Any black rectangle over the head is a privacy mask, not anatomy.
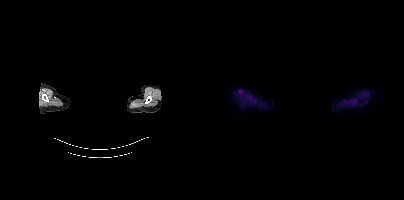
This slice has no annotated PSMA-avid lesion.